Left: CT. Right: PSMA PET, same axial level, [18F]PSMA-1007 tracer.
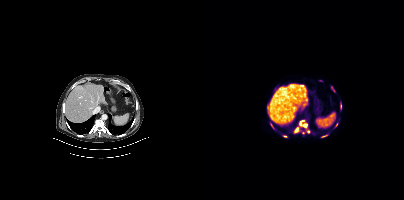
Coordinates are pixels of the whole 404×200 image, on the PET (right) panel. (showing 8 of 11 foci) PSMA-avid tumor lesion bounding boxes (x1, y1, x2, y2): x1=303 y1=124 x2=307 y2=127; x1=300 y1=120 x2=303 y2=125; x1=295 y1=128 x2=298 y2=132; x1=271 y1=124 x2=273 y2=128. Small PSMA-avid foci (2 to 4 PET voxels across) near (center x, center y): (285, 136); (308, 131); (336, 124); (322, 136).